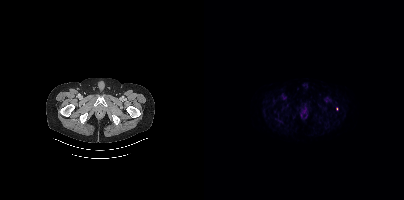
Coordinates are pixels of the whole 404×200 image, on the PET (right) panel. Small PSMA-avid focus (2 to 4 PET voxels across) near (center x, center y): (337, 108). Left: CT. Right: PSMA PET, same axial level, 18F-PSMA tracer.